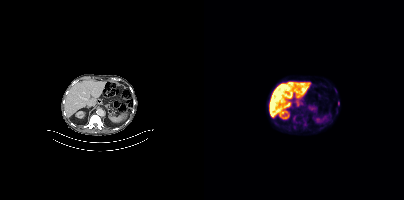
Only PSMA-avid lesion pieces thinner than 2 PET voxels on this slice (not listed).
modality: PSMA PET/CT | tracer: 18F | view: axial | PET matrix: 200×200